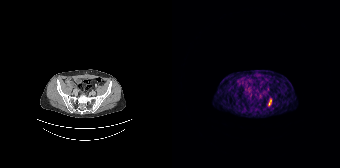
Coordinates are pixels of the whole 340×168 image, on the PET (right) panel. PSMA-avid tumor lesion bounding box (x0,y0,x1,y1): [268,99,271,105]. Two-panel axial: CT | PSMA PET, 68Ga-PSMA tracer. Slice 48 of 165.